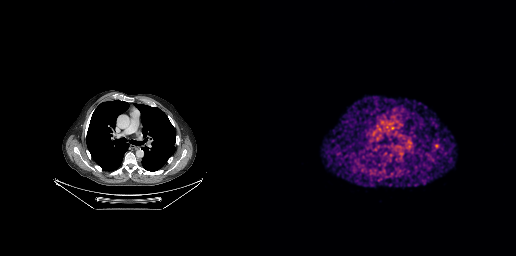
Paired axial CT (left) and PSMA PET (right), 68Ga-PSMA tracer. Slice 192 of 263. Coordinates are pixels of the whole 516×256 image, on the PET (right) panel. PSMA-avid tumor lesion bounding box (x1, y1, x2, y2): x1=433 y1=143 x2=440 y2=149.